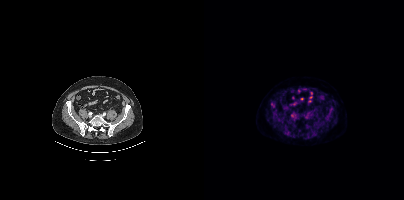
No PSMA-avid tumor lesions on this slice.